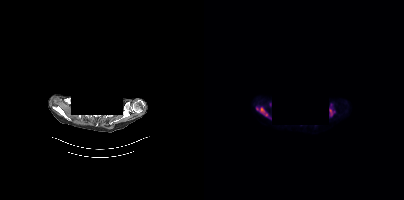
Coordinates are pixels of the whole 404×200 image, on the PET (right) panel. (showing 4 of 5 foci) PSMA-avid tumor lesion bounding boxes (x0,y0,x1,y1): [256,107,268,116] [329,108,334,116]. Small PSMA-avid foci (2 to 4 PET voxels across) near (center x, center y): (269, 103) (270, 118). De-identified by setting a box covering the face to black before release. Paired axial CT (left) and PSMA PET (right), 18F tracer. Slice 359 of 415.